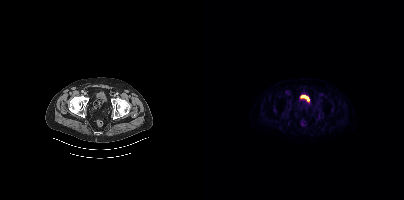
Coordinates are pixels of the whole 404×200 image, on the PET (right) panel. PSMA-avid tumor lesion bounding boxes (x0, y0)-(x1, y1): (286, 105)-(290, 110) | (318, 113)-(320, 118). Small PSMA-avid foci (2 to 4 PET voxels across) near (center x, center y): (317, 102) | (322, 116) | (322, 113).